modality: PSMA PET/CT | tracer: 18F-PSMA | view: axial | PET matrix: 200×200
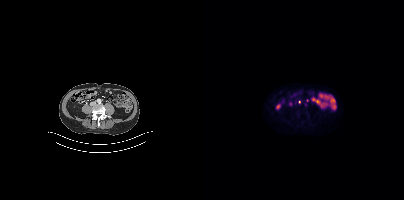
Coordinates are pixels of the whole 404×200 image, on the PET (right) panel. (showing 2 of 3 foci) Small PSMA-avid foci (2 to 4 PET voxels across) near (center x, center y): (299, 102) / (305, 104).